A rectangle over the head was blacked out to remove identifiable facial features.
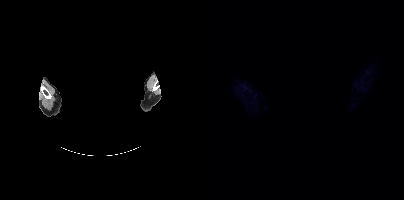
No tumor lesions annotated on this slice.